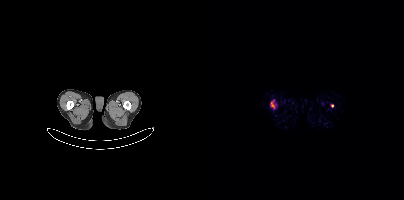
Coordinates are pixels of the whole 404×200 image, on the PET (right) panel. (showing 1 of 3 foci) Small PSMA-avid focus (2 to 4 PET voxels across) near (center x, center y): (332, 105). Left: CT. Right: PSMA PET, same axial level, 68Ga-PSMA tracer. PET matrix 200×200, 4.1 mm in-plane voxel size.